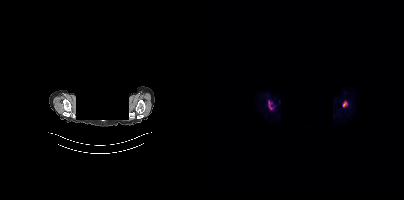
Coordinates are pixels of the whole 404×200 image, on the PET (right) panel. PSMA-avid tumor lesion bounding boxes (x0,y0,x1,y1): [343,101,347,106], [269,101,271,109].
modality: PSMA PET/CT | tracer: 18F | view: axial | de-identification: head region blacked out before release